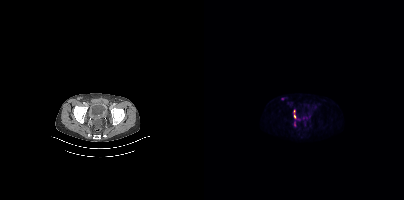
{"modality":"PSMA PET/CT","view":"axial","tracer":"18F-PSMA","image_size":[404,200],"boxes_on":"pet_panel","coord_format":"x0,y0,x1,y1","lesion_bboxes":[[293,110,296,118]],"small_foci_centers":[[282,98],[294,124]]}